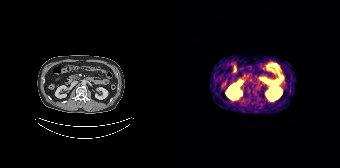
Paired axial CT (left) and PSMA PET (right), 68Ga tracer. Slice 78 of 165. This slice has no annotated PSMA-avid lesion.